Two-panel axial: CT | PSMA PET, [18F]PSMA-1007 tracer. Slice 225 of 423. PET matrix 200×200, 4.1 mm in-plane voxel size.
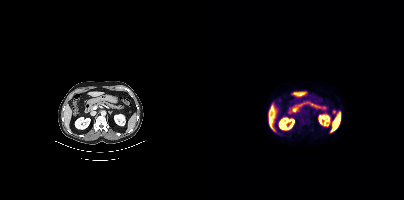
Coordinates are pixels of the whole 404×200 image, on the PET (right) panel. Small PSMA-avid focus (2 to 4 PET voxels across) near (center x, center y): (334, 111).